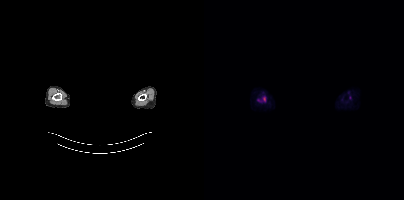
Paired axial CT (left) and PSMA PET (right), 18F tracer. Acquired on Siemens Biograph mCT Flow 20. PET matrix 200×200, 4.1 mm in-plane voxel size. A rectangular block over the head has been blanked out for de-identification. Coordinates are pixels of the whole 404×200 image, on the PET (right) panel. Small PSMA-avid focus (2 to 4 PET voxels across) near (center x, center y): (264, 98).